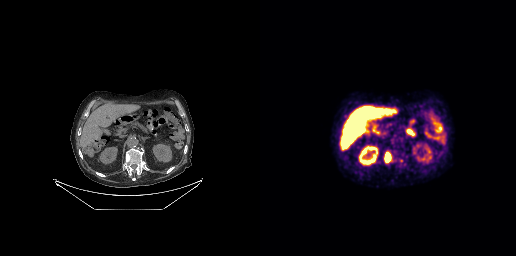
Left: CT. Right: PSMA PET, same axial level, [18F]PSMA-1007 tracer. Slice 148 of 263. PET matrix 256×256, 2.7 mm in-plane voxel size.
Coordinates are pixels of the whole 516×256 image, on the PET (right) panel. PSMA-avid tumor lesion bounding boxes:
| # | x0 | y0 | x1 | y1 |
|---|---|---|---|---|
| 1 | 384 | 152 | 392 | 163 |
Small PSMA-avid focus (2 to 4 PET voxels across) near (center x, center y): (401, 160).